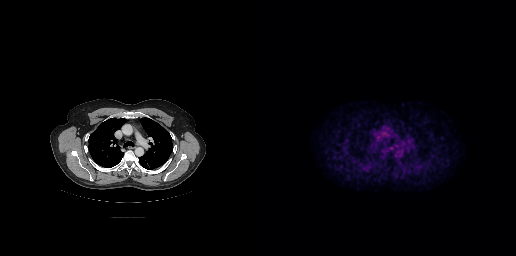
Findings: No PSMA-avid tumor lesions on this slice.
- Paired axial CT (left) and PSMA PET (right), 18F tracer
- acquired on GE Discovery 690